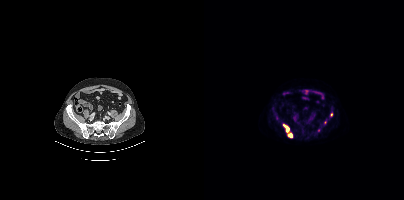
Coordinates are pixels of the whole 404×200 image, on the PET (right) panel. (showing 2 of 3 foci) PSMA-avid tumor lesion bounding box (x0,y0,x1,y1): [283,124,292,137]. Small PSMA-avid focus (2 to 4 PET voxels across) near (center x, center y): (331, 114).